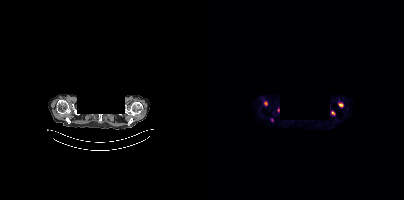
{"modality":"PSMA PET/CT","view":"axial","tracer":"18F","image_size":[404,200],"boxes_on":"pet_panel","coord_format":"x0,y0,x1,y1","de-identification":"head region blanked (face removed)","lesion_bboxes":[[338,102,343,107],[331,111,335,115],[264,101,267,105]],"small_foci_centers":[[278,109],[272,120]]}